Technique: Left: CT. Right: PSMA PET, same axial level, [18F]PSMA-1007 tracer.
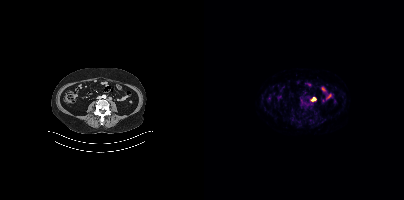
Findings: Coordinates are pixels of the whole 404×200 image, on the PET (right) panel. PSMA-avid tumor lesion bounding box (x0, y0)-(x1, y1): (311, 97)-(316, 101).